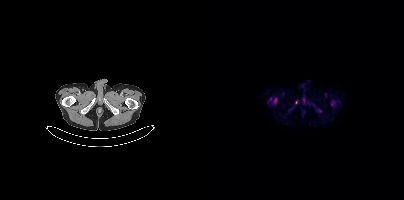
Technique: Left: CT. Right: PSMA PET, same axial level, 18F tracer. acquired on Siemens Biograph mCT Flow 20. slice 32 of 403. PET matrix 200×200, 4.1 mm in-plane voxel size.
Findings: Coordinates are pixels of the whole 404×200 image, on the PET (right) panel. (showing 1 of 2 foci) Small PSMA-avid focus (2 to 4 PET voxels across) near (center x, center y): (275, 100).